Technique: Left: CT. Right: PSMA PET, same axial level, [68Ga]Ga-PSMA-11 tracer. acquired on Siemens Biograph 64-4R TruePoint. PET matrix 168×168, 4.1 mm in-plane voxel size.
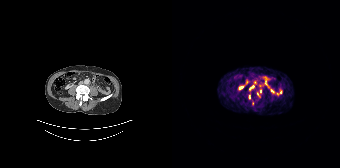
Findings: Coordinates are pixels of the whole 340×168 image, on the PET (right) panel. PSMA-avid tumor lesion bounding boxes (x0, y0)-(x1, y1): (249, 85)-(254, 90) | (259, 89)-(261, 93). Small PSMA-avid foci (2 to 4 PET voxels across) near (center x, center y): (249, 96) | (252, 103) | (257, 94).